Any black rectangle over the head is a privacy mask, not anatomy.
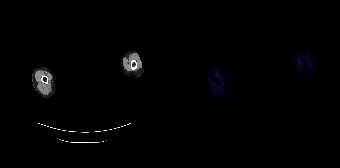
No tumor lesions annotated on this slice.